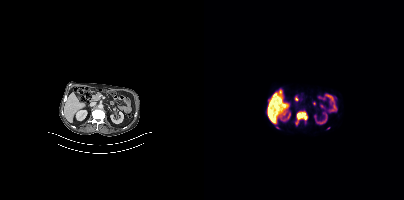
Findings: Coordinates are pixels of the whole 404×200 image, on the PET (right) panel. PSMA-avid tumor lesion bounding box (x1, y1, x2, y2): x1=296 y1=112 x2=307 y2=124. Small PSMA-avid foci (2 to 4 PET voxels across) near (center x, center y): (277, 127); (328, 128).
- Paired axial CT (left) and PSMA PET (right), 18F-PSMA tracer